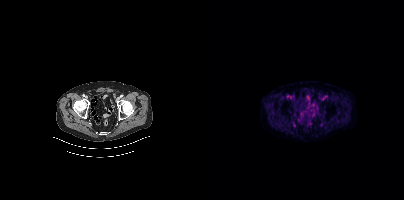
Findings: No PSMA-avid tumor lesions on this slice.
Technique: Paired axial CT (left) and PSMA PET (right), 18F tracer. PET matrix 200×200, 4.1 mm in-plane voxel size.